Two-panel axial: CT | PSMA PET, [18F]PSMA-1007 tracer. Acquired on Siemens Biograph mCT Flow 20.
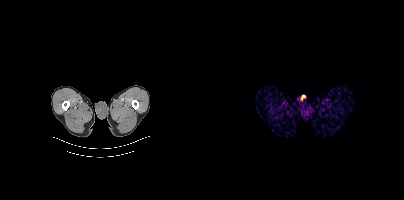
No tumor lesions annotated on this slice.